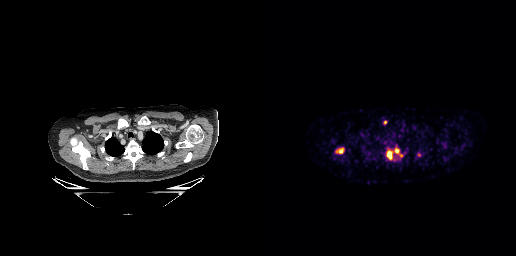
- Paired axial CT (left) and PSMA PET (right), [68Ga]Ga-PSMA-11 tracer
- PET matrix 256×256, 2.7 mm in-plane voxel size
Findings: Coordinates are pixels of the whole 516×256 image, on the PET (right) panel. (showing 4 of 5 foci) PSMA-avid tumor lesion bounding boxes (x0, y0)-(x1, y1): (387, 151)-(391, 158) | (336, 148)-(343, 153). Small PSMA-avid foci (2 to 4 PET voxels across) near (center x, center y): (396, 150) | (418, 154).